Paired axial CT (left) and PSMA PET (right), [18F]PSMA-1007 tracer. Acquired on Siemens Biograph mCT Flow 20.
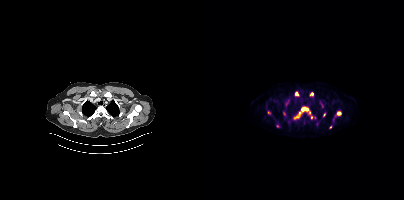
Coordinates are pixels of the whole 404×200 image, on the PET (right) panel. (showing 11 of 14 foci) PSMA-avid tumor lesion bounding boxes (x1, y1, x2, y2): x1=294 y1=112 x2=300 y2=119; x1=301 y1=107 x2=308 y2=110; x1=337 y1=111 x2=341 y2=115. Small PSMA-avid foci (2 to 4 PET voxels across) near (center x, center y): (296, 93); (286, 104); (312, 94); (311, 117); (268, 112); (330, 127); (322, 106); (324, 114).